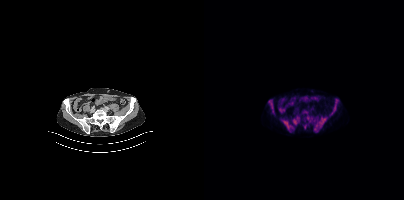
{"modality":"PSMA PET/CT","view":"axial","tracer":"18F","image_size":[404,200],"boxes_on":"pet_panel","coord_format":"x0,y0,x1,y1","partial":true,"lesion_bboxes":[[316,118,325,127],[282,120,293,129]],"small_foci_centers":[[305,111]]}